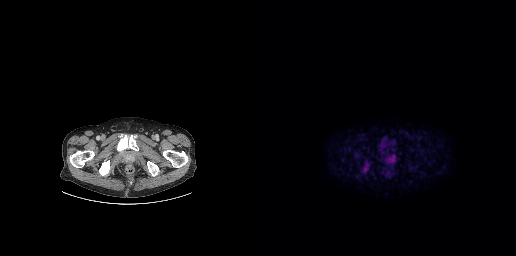
modality: PSMA PET/CT | tracer: 18F-PSMA | view: axial | PET matrix: 256×256
Coordinates are pixels of the whole 516×256 image, on the PET (right) panel. PSMA-avid tumor lesion bounding box (x0, y0)-(x1, y1): (362, 162)-(370, 171).